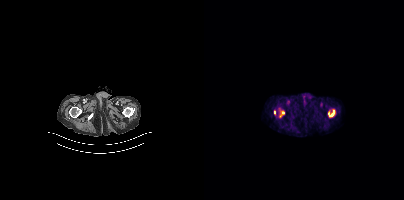
Coordinates are pixels of the whole 404×200 image, on the PET (right) panel. PSMA-avid tumor lesion bounding boxes (x0, y0)-(x1, y1): (279, 110)-(284, 117); (274, 110)-(275, 115).